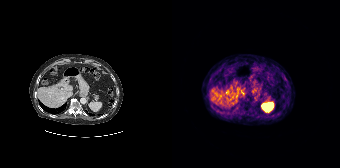
{"modality":"PSMA PET/CT","view":"axial","tracer":"68Ga","image_size":[340,168],"boxes_on":"pet_panel","coord_format":"x0,y0,x1,y1","psma_avid_lesions":false}